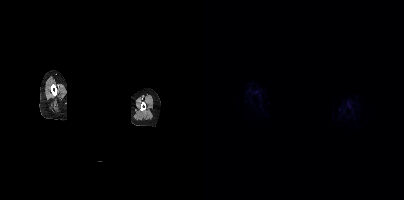
No tumor lesions annotated on this slice.
modality: PSMA PET/CT | tracer: 68Ga-PSMA | view: axial | deidentification: head region blanked (face removed)